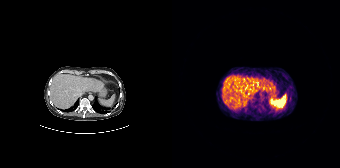
- Two-panel axial: CT | PSMA PET, 68Ga-PSMA tracer
- PET matrix 168×168, 4.1 mm in-plane voxel size
Findings: No tumor lesions annotated on this slice.